A rectangle over the head was blacked out to remove identifiable facial features. Paired axial CT (left) and PSMA PET (right), 18F tracer. PET matrix 200×200, 4.1 mm in-plane voxel size.
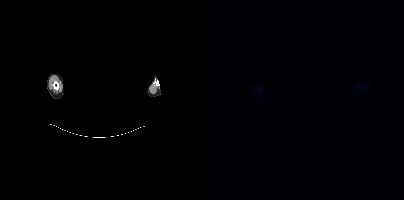
Negative for PSMA-avid disease on this slice.